- Paired axial CT (left) and PSMA PET (right), 18F tracer
- PET matrix 200×200, 4.1 mm in-plane voxel size
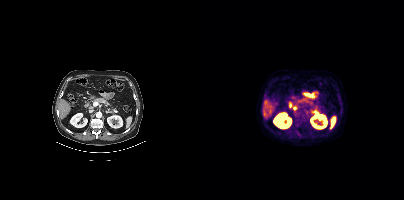
Findings: Negative for PSMA-avid disease on this slice.